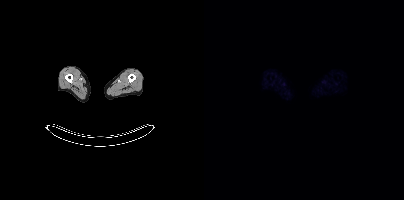
Two-panel axial: CT | PSMA PET, [18F]PSMA-1007 tracer. Slice 396 of 963. PET matrix 200×200, 4.1 mm in-plane voxel size. No tumor lesions annotated on this slice.